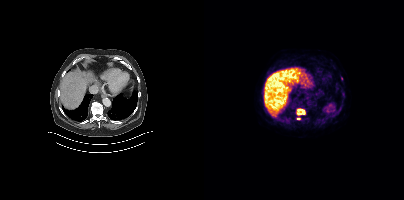
{"image_size":[404,200],"boxes_on":"pet_panel","coord_format":"x0,y0,x1,y1","lesion_bboxes":[[297,109,304,119]],"small_foci_centers":[[341,79]],"modality":"PSMA PET/CT","view":"axial","tracer":"18F"}